Technique: Paired axial CT (left) and PSMA PET (right), 18F-PSMA tracer. acquired on GE Discovery 690.
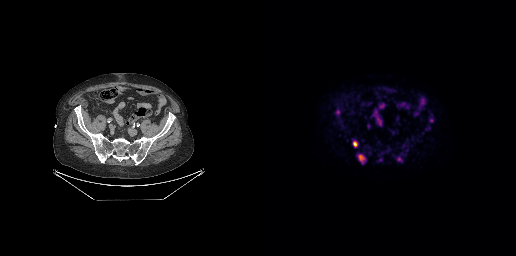
Findings: Coordinates are pixels of the whole 516×256 image, on the PET (right) panel. PSMA-avid tumor lesion bounding boxes (x1, y1, x2, y2): x1=358 y1=154 x2=364 y2=161; x1=353 y1=141 x2=357 y2=146; x1=429 y1=118 x2=433 y2=122; x1=397 y1=157 x2=402 y2=161; x1=336 y1=109 x2=339 y2=114.